- Two-panel axial: CT | PSMA PET, 18F-PSMA tracer
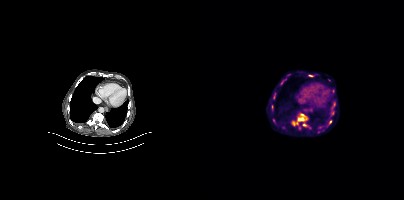
Findings: Coordinates are pixels of the whole 404×200 image, on the PET (right) panel. PSMA-avid tumor lesion bounding boxes (x1, y1, x2, y2): x1=293 y1=113 x2=307 y2=125 / x1=331 y1=110 x2=334 y2=114. Small PSMA-avid focus (2 to 4 PET voxels across) near (center x, center y): (304, 125).